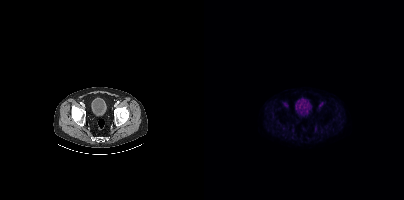
Negative for PSMA-avid disease on this slice. Paired axial CT (left) and PSMA PET (right), [18F]PSMA-1007 tracer. PET matrix 200×200, 4.1 mm in-plane voxel size.